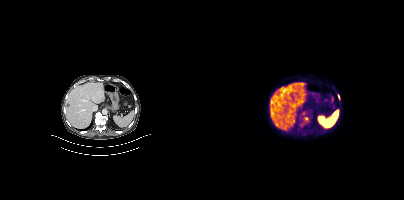
{"modality":"PSMA PET/CT","view":"axial","tracer":"18F-PSMA","image_size":[404,200],"boxes_on":"pet_panel","coord_format":"x0,y0,x1,y1","partial":true,"lesion_bboxes":[[304,118,308,121],[338,94,339,98]],"small_foci_centers":[[301,125]]}